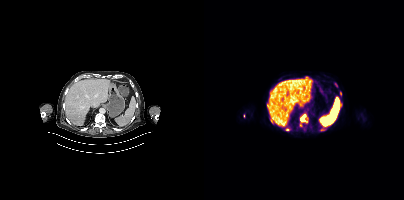
Coordinates are pixels of the whole 404×200 image, on the PET (right) panel. (showing 8 of 9 foci) PSMA-avid tumor lesion bounding boxes (x0, y0)-(x1, y1): (300, 114)-(305, 121); (267, 103)-(268, 110); (285, 128)-(289, 130). Small PSMA-avid foci (2 to 4 PET voxels across) near (center x, center y): (300, 124); (340, 93); (270, 92); (323, 129); (272, 122).
modality: PSMA PET/CT | tracer: [18F]PSMA-1007 | view: axial | PET matrix: 200×200